- Paired axial CT (left) and PSMA PET (right), [18F]PSMA-1007 tracer
- slice 79 of 411
- PET matrix 200×200, 4.1 mm in-plane voxel size
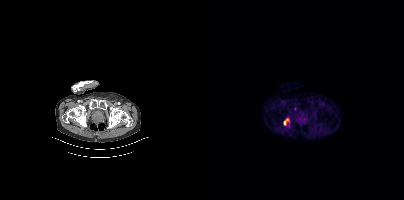
Findings: Coordinates are pixels of the whole 404×200 image, on the PET (right) panel. PSMA-avid tumor lesion bounding box (x0,y0,x1,y1): [283,118,289,125]. Small PSMA-avid focus (2 to 4 PET voxels across) near (center x, center y): (295, 108).